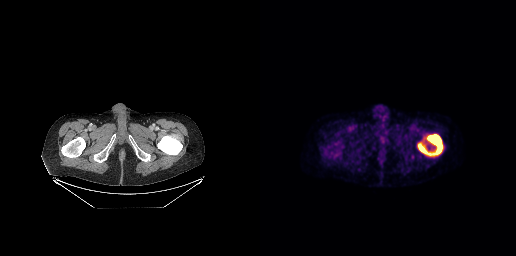
{"image_size":[516,256],"boxes_on":"pet_panel","coord_format":"x0,y0,x1,y1","lesion_bboxes":[[418,134,442,155]],"modality":"PSMA PET/CT","view":"axial","tracer":"18F"}